- Left: CT. Right: PSMA PET, same axial level, 18F-PSMA tracer
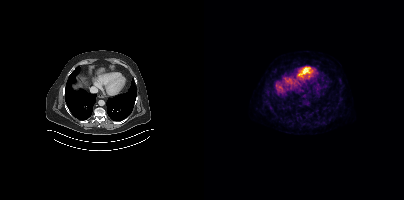
Findings: Coordinates are pixels of the whole 404×200 image, on the PET (right) panel. Small PSMA-avid focus (2 to 4 PET voxels across) near (center x, center y): (340, 97).